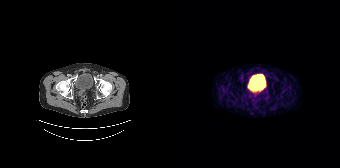
Left: CT. Right: PSMA PET, same axial level, 68Ga-PSMA tracer. This slice has no annotated PSMA-avid lesion.